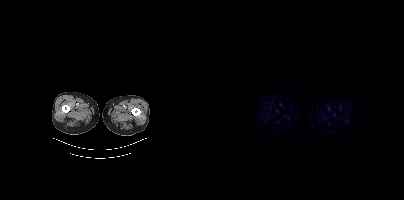
Findings: No tumor lesions annotated on this slice.
- Two-panel axial: CT | PSMA PET, 18F-PSMA tracer
- acquired on Siemens Biograph mCT Flow 20
- slice position z = -1582 mm